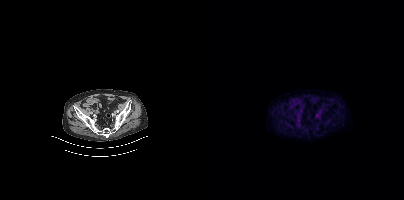
Left: CT. Right: PSMA PET, same axial level, 18F tracer. Slice 85 of 401. PET matrix 200×200, 4.1 mm in-plane voxel size. Negative for PSMA-avid disease on this slice.